Paired axial CT (left) and PSMA PET (right), 18F tracer. Slice 256 of 401. PET matrix 200×200, 4.1 mm in-plane voxel size.
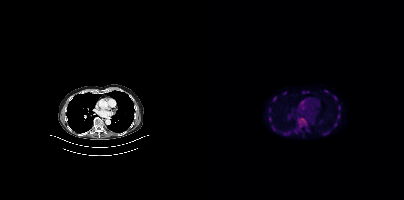
Coordinates are pixels of the whole 404×200 image, on the PET (right) panel. (showing 6 of 7 foci) PSMA-avid tumor lesion bounding boxes (x0, y0)-(x1, y1): (337, 114)-(340, 118); (338, 105)-(340, 109); (334, 96)-(337, 100). Small PSMA-avid foci (2 to 4 PET voxels across) near (center x, center y): (274, 98); (269, 118); (269, 109).